modality: PSMA PET/CT | tracer: [68Ga]Ga-PSMA-11 | view: axial
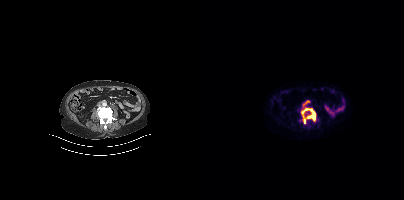
Coordinates are pixels of the whole 404×200 image, on the PET (right) panel. PSMA-avid tumor lesion bounding box (x0,y0,x1,y1): [300,104,315,123].